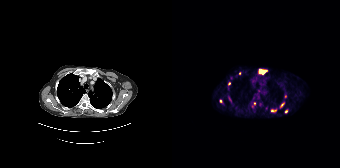
Coordinates are pixels of the whole 340×168 image, on the PET (right) panel. (showing 8 of 11 foci) PSMA-avid tumor lesion bounding boxes (x0,y0,x1,y1): [260,69,266,73], [271,109,276,111], [280,103,284,107]. Small PSMA-avid foci (2 to 4 PET voxels across) near (center x, center y): (229, 83), (286, 111), (220, 101), (254, 103), (239, 73).